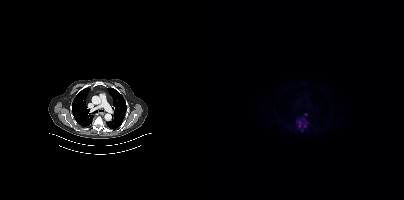
{"image_size":[404,200],"boxes_on":"pet_panel","coord_format":"x0,y0,x1,y1","lesion_bboxes":[[296,118,308,131]],"modality":"PSMA PET/CT","view":"axial","tracer":"18F-PSMA"}